Two-panel axial: CT | PSMA PET, 68Ga tracer. Slice 276 of 411. PET matrix 200×200, 4.1 mm in-plane voxel size.
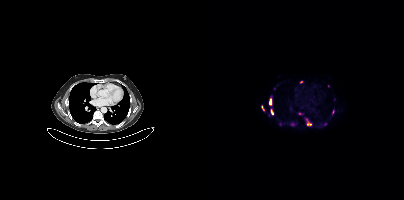
Coordinates are pixels of the whole 404×200 image, on the PET (right) panel. PSMA-avid tumor lesion bounding boxes (partial; 1 more focus not listed):
| # | x0 | y0 | x1 | y1 |
|---|---|---|---|---|
| 1 | 323 | 122 | 327 | 126 |
| 2 | 261 | 105 | 264 | 110 |
| 3 | 269 | 100 | 271 | 104 |
| 4 | 271 | 110 | 273 | 114 |
Small PSMA-avid foci (2 to 4 PET voxels across) near (center x, center y): (280, 123); (292, 124); (271, 97); (301, 82); (274, 88); (333, 112); (299, 113); (308, 123); (328, 85); (305, 118).